Two-panel axial: CT | PSMA PET, [18F]PSMA-1007 tracer. Acquired on Siemens Biograph mCT Flow 20. Slice position z = -206 mm. PET matrix 200×200, 4.1 mm in-plane voxel size.
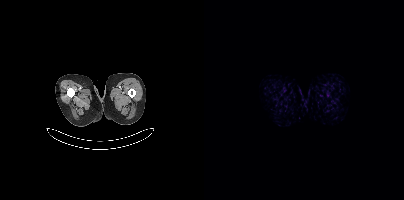
No PSMA-avid tumor lesions on this slice.